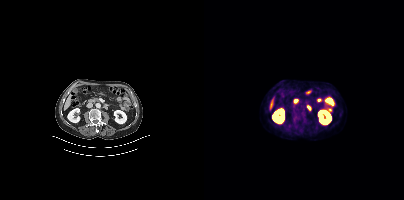
No tumor lesions annotated on this slice.